modality: PSMA PET/CT | tracer: 18F | view: axial | de-identification: facial region redacted
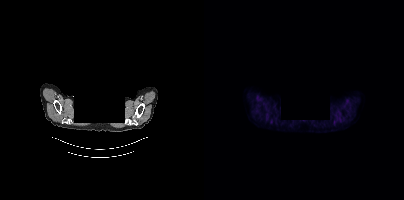
No tumor lesions annotated on this slice.